Paired axial CT (left) and PSMA PET (right), [18F]PSMA-1007 tracer. Slice position z = -744 mm. PET matrix 200×200, 4.1 mm in-plane voxel size.
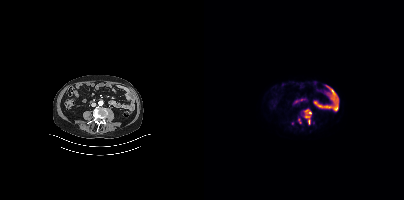
Coordinates are pixels of the whole 404×200 image, on the PET (right) panel. (showing 5 of 6 foci) Small PSMA-avid foci (2 to 4 PET voxels across) near (center x, center y): (306, 116); (300, 121); (306, 112); (310, 112); (308, 121).